Left: CT. Right: PSMA PET, same axial level, [18F]PSMA-1007 tracer. PET matrix 200×200, 4.1 mm in-plane voxel size. The face region was removed for patient privacy by blanking a rectangle over the head.
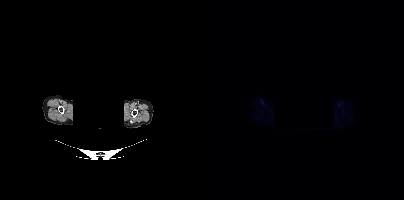
This slice has no annotated PSMA-avid lesion.